modality: PSMA PET/CT | tracer: 68Ga-PSMA | view: axial | PET matrix: 200×200
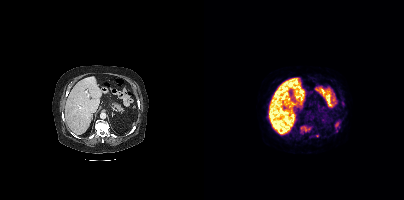
Coordinates are pixels of the whole 404×200 image, on the PET (right) panel. (showing 3 of 4 foci) Small PSMA-avid foci (2 to 4 PET voxels across) near (center x, center y): (305, 128) | (317, 135) | (301, 127).